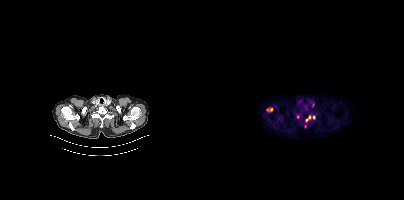
Coordinates are pixels of the whole 404×200 image, on the PET (right) panel. (showing 4 of 7 foci) PSMA-avid tumor lesion bounding box (x1, y1, x2, y2): x1=306 y1=116 x2=310 y2=121. Small PSMA-avid foci (2 to 4 PET voxels across) near (center x, center y): (271, 109) | (314, 117) | (297, 116).